modality: PSMA PET/CT | tracer: 18F | view: axial
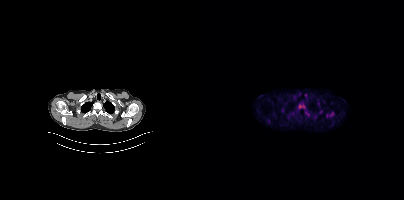
Coordinates are pixels of the whole 404×200 image, on the PET (right) panel. PSMA-avid tumor lesion bounding box (x0, y0)-(x1, y1): (326, 111)-(334, 117). Small PSMA-avid foci (2 to 4 PET voxels across) near (center x, center y): (320, 111); (315, 116).